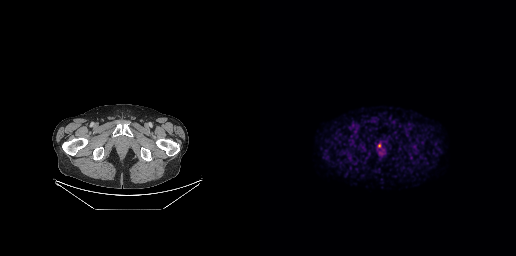
{"modality":"PSMA PET/CT","view":"axial","tracer":"[18F]PSMA-1007","image_size":[516,256],"boxes_on":"pet_panel","coord_format":"x0,y0,x1,y1","lesion_bboxes":[],"small_foci_centers":[[379,145]]}